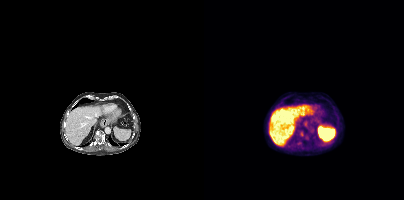
- Two-panel axial: CT | PSMA PET, [18F]PSMA-1007 tracer
- slice position z = -90 mm
Findings: Coordinates are pixels of the whole 404×200 image, on the PET (right) panel. PSMA-avid tumor lesion bounding boxes (x1, y1, x2, y2): x1=304 y1=136 x2=308 y2=139; x1=297 y1=141 x2=301 y2=144. Small PSMA-avid focus (2 to 4 PET voxels across) near (center x, center y): (301, 133).